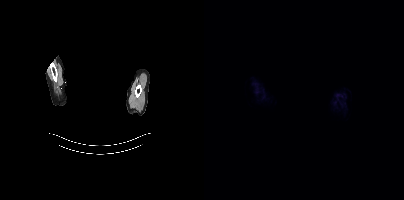
- face de-identified by blanking a block of the head
- Paired axial CT (left) and PSMA PET (right), [18F]PSMA-1007 tracer
- slice 364 of 401
Findings: No tumor lesions annotated on this slice.